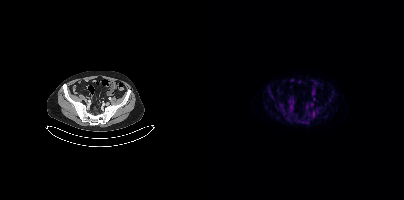
Left: CT. Right: PSMA PET, same axial level, 18F-PSMA tracer. PET matrix 200×200, 4.1 mm in-plane voxel size. Coordinates are pixels of the whole 404×200 image, on the PET (right) panel. PSMA-avid tumor lesion bounding box (x0,y0,x1,y1): [313,113,314,117].